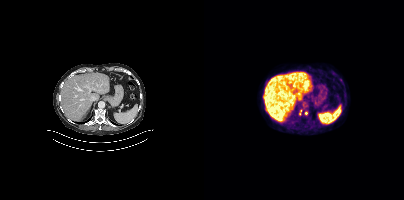
Coordinates are pixels of the whole 404×200 image, on the PET (right) panel. Small PSMA-avid foci (2 to 4 PET voxels across) near (center x, center y): (306, 113); (299, 113); (300, 110).